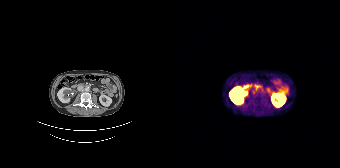
Negative for PSMA-avid disease on this slice.